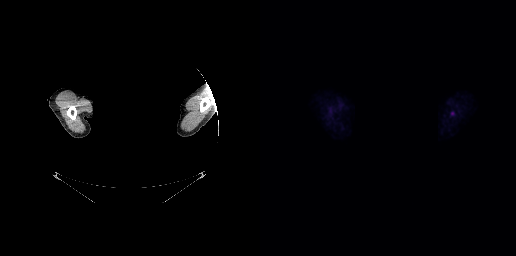
{"modality":"PSMA PET/CT","view":"axial","tracer":"18F","image_size":[516,256],"boxes_on":"pet_panel","coord_format":"x0,y0,x1,y1","de-identification":"privacy mask over head","psma_avid_lesions":false}